Left: CT. Right: PSMA PET, same axial level, 18F tracer. Slice 68 of 431. PET matrix 200×200, 4.1 mm in-plane voxel size.
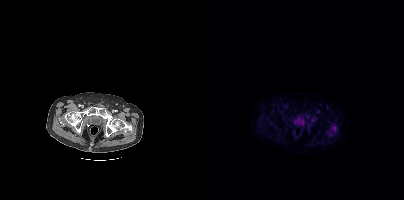
Negative for PSMA-avid disease on this slice.